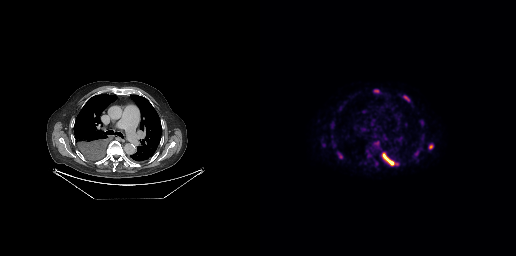
Technique: Two-panel axial: CT | PSMA PET, [18F]PSMA-1007 tracer. slice 218 of 299.
Findings: Coordinates are pixels of the whole 516×256 image, on the PET (right) panel. (showing 6 of 7 foci) PSMA-avid tumor lesion bounding boxes (x1, y1, x2, y2): x1=382 y1=152 x2=398 y2=165 | x1=403 y1=95 x2=409 y2=101 | x1=338 y1=152 x2=342 y2=158. Small PSMA-avid foci (2 to 4 PET voxels across) near (center x, center y): (430, 146) | (377, 90) | (377, 142).